- Two-panel axial: CT | PSMA PET, 68Ga tracer
- slice 54 of 373
- PET matrix 200×200, 4.1 mm in-plane voxel size
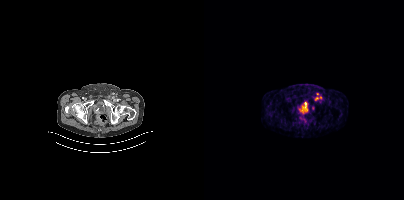
Findings: Coordinates are pixels of the whole 404×200 image, on the PET (right) panel. (showing 3 of 4 foci) Small PSMA-avid foci (2 to 4 PET voxels across) near (center x, center y): (305, 103), (312, 107), (316, 98).